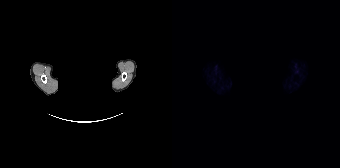
Privacy masking over the head, with the pixels inside a rectangle set to black. Paired axial CT (left) and PSMA PET (right), 18F-PSMA tracer. PET matrix 168×168, 4.1 mm in-plane voxel size. No tumor lesions annotated on this slice.